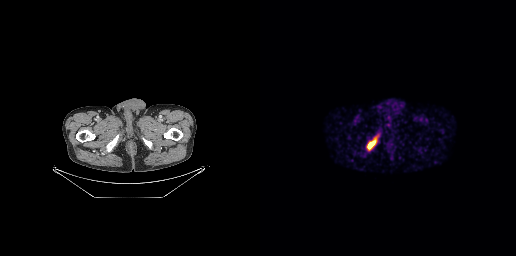
Technique: Left: CT. Right: PSMA PET, same axial level, [68Ga]Ga-PSMA-11 tracer. slice position z = -896 mm.
Findings: Coordinates are pixels of the whole 516×256 image, on the PET (right) panel. PSMA-avid tumor lesion bounding box (x1, y1, x2, y2): x1=367 y1=135 x2=378 y2=149.